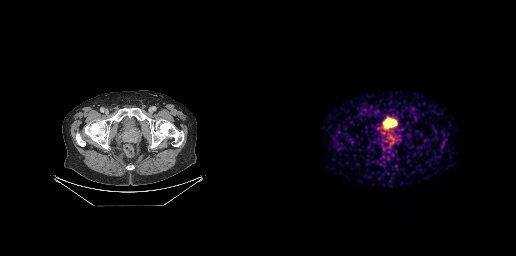
Paired axial CT (left) and PSMA PET (right), 68Ga-PSMA tracer. Slice 74 of 299. Coordinates are pixels of the whole 516×256 image, on the PET (right) panel. PSMA-avid tumor lesion bounding box (x0,y0,x1,y1): [385,131,397,143].